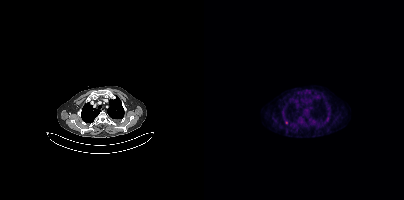
- Left: CT. Right: PSMA PET, same axial level, 18F-PSMA tracer
- slice position z = -1026 mm
Findings: Coordinates are pixels of the whole 404×200 image, on the PET (right) panel. Small PSMA-avid focus (2 to 4 PET voxels across) near (center x, center y): (286, 122).